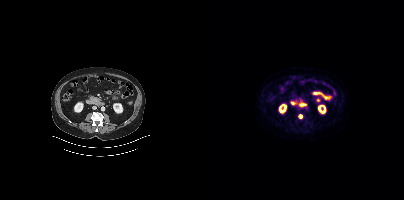
Coordinates are pixels of the whole 404×200 image, on the PET (right) panel. Small PSMA-avid focus (2 to 4 PET voxels across) near (center x, center y): (300, 116).